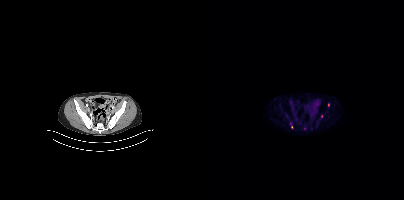
Paired axial CT (left) and PSMA PET (right), 18F-PSMA tracer. Acquired on Siemens Biograph mCT Flow 20. PET matrix 200×200, 4.1 mm in-plane voxel size. Coordinates are pixels of the whole 404×200 image, on the PET (right) panel. (showing 2 of 3 foci) Small PSMA-avid foci (2 to 4 PET voxels across) near (center x, center y): (328, 104) | (321, 116).